Paired axial CT (left) and PSMA PET (right), 18F tracer. Slice position z = -703 mm. PET matrix 200×200, 4.1 mm in-plane voxel size.
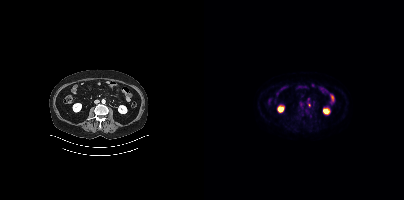
Only PSMA-avid lesion pieces thinner than 2 PET voxels on this slice (not listed).